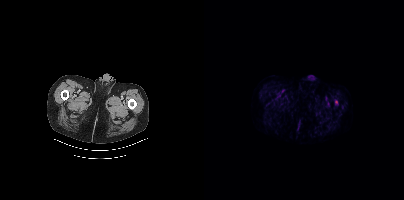
{"modality":"PSMA PET/CT","view":"axial","tracer":"18F","image_size":[404,200],"boxes_on":"pet_panel","coord_format":"x0,y0,x1,y1","lesion_bboxes":[],"small_foci_centers":[[336,101]]}